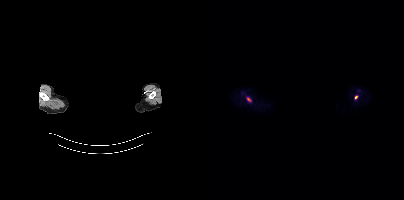
{"modality":"PSMA PET/CT","view":"axial","tracer":"[18F]PSMA-1007","image_size":[404,200],"boxes_on":"pet_panel","coord_format":"x0,y0,x1,y1","deidentification":"head region blacked out before release","lesion_bboxes":[],"small_foci_centers":[[356,97],[248,99]]}